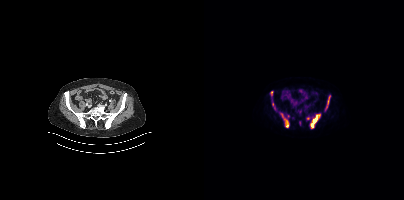
Coordinates are pixels of the whole 404×200 image, on the PET (right) panel. (showing 4 of 8 foci) PSMA-avid tumor lesion bounding boxes (x1, y1, x2, y2): x1=310 y1=114 x2=319 y2=127 / x1=281 y1=114 x2=288 y2=127 / x1=271 y1=91 x2=272 y2=95. Small PSMA-avid focus (2 to 4 PET voxels across) near (center x, center y): (272, 104).